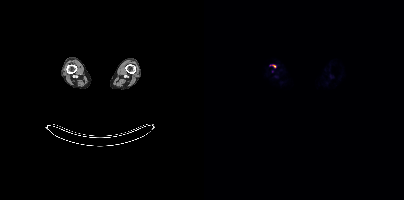
Coordinates are pixels of the whole 404×200 image, on the PET (right) panel. (showing 1 of 2 foci) Small PSMA-avid focus (2 to 4 PET voxels across) near (center x, center y): (273, 66).